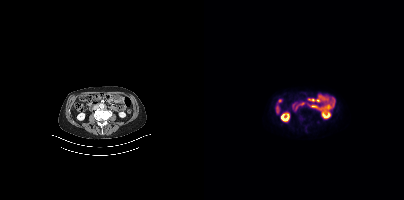
Findings: No PSMA-avid tumor lesions on this slice.
Technique: Left: CT. Right: PSMA PET, same axial level, [18F]PSMA-1007 tracer. slice 162 of 401. PET matrix 200×200, 4.1 mm in-plane voxel size.